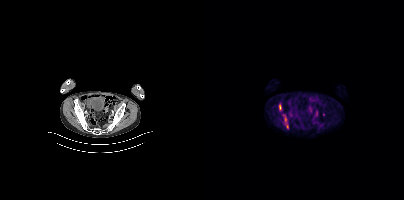
- Left: CT. Right: PSMA PET, same axial level, [18F]PSMA-1007 tracer
- slice 91 of 421
Findings: Coordinates are pixels of the whole 404×200 image, on the PET (right) panel. PSMA-avid tumor lesion bounding box (x1, y1, x2, y2): x1=279 y1=104 x2=281 y2=109. Small PSMA-avid focus (2 to 4 PET voxels across) near (center x, center y): (287, 126).